Paired axial CT (left) and PSMA PET (right), 18F-PSMA tracer.
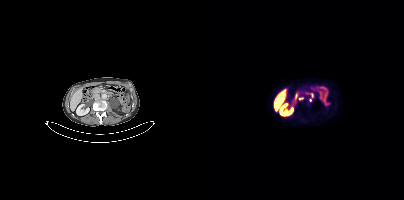
Coordinates are pixels of the whole 404×200 image, on the PET (right) panel. Small PSMA-avid foci (2 to 4 PET voxels across) near (center x, center y): (310, 100); (300, 98).